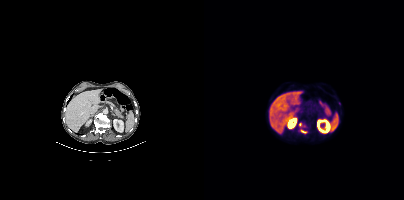
{"modality":"PSMA PET/CT","view":"axial","tracer":"18F","image_size":[404,200],"boxes_on":"pet_panel","coord_format":"x0,y0,x1,y1","lesion_bboxes":[],"small_foci_centers":[[300,124],[302,131],[306,132],[339,103]]}